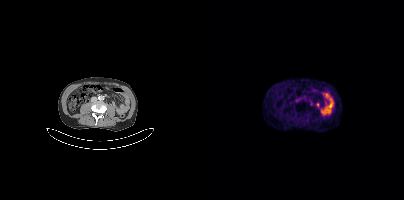
modality: PSMA PET/CT | tracer: 68Ga-PSMA | view: axial | PET matrix: 200×200
Negative for PSMA-avid disease on this slice.